Paired axial CT (left) and PSMA PET (right), 18F tracer. Acquired on Siemens Biograph mCT Flow 20. PET matrix 200×200, 4.1 mm in-plane voxel size.
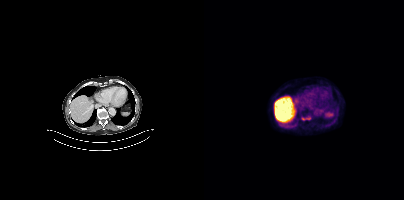
Coordinates are pixels of the whole 404×200 image, on the PET (right) panel. Small PSMA-avid foci (2 to 4 PET voxels across) near (center x, center y): (303, 118); (309, 118).